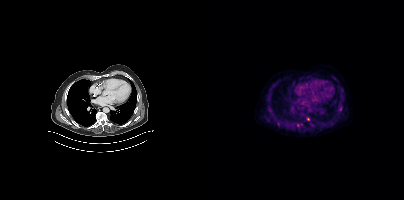
Coordinates are pixels of the whole 404×200 image, on the PET (right) panel. Small PSMA-avid foci (2 to 4 PET voxels across) near (center x, center y): (308, 118); (278, 123); (341, 108); (297, 125).